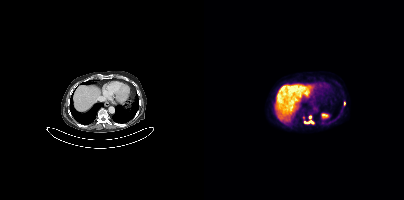
Coordinates are pixels of the whole 404×200 image, on the PET (right) panel. PSMA-avid tumor lesion bounding boxes (x0,y0,x1,y1): [304,120,314,123]; [301,114,306,119]. Small PSMA-avid foci (2 to 4 PET voxels across) near (center x, center y): (310, 117); (344, 103). Left: CT. Right: PSMA PET, same axial level, [18F]PSMA-1007 tracer. Slice 237 of 401. PET matrix 200×200, 4.1 mm in-plane voxel size.